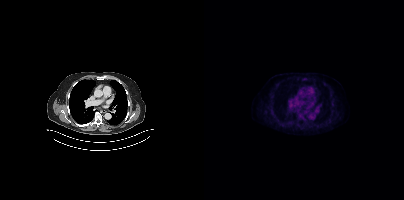
{"image_size":[404,200],"boxes_on":"pet_panel","coord_format":"x0,y0,x1,y1","partial":true,"lesion_bboxes":[],"modality":"PSMA PET/CT","view":"axial","tracer":"[18F]PSMA-1007"}